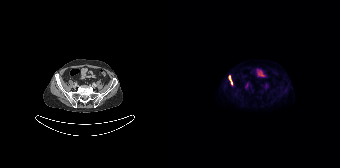
Coordinates are pixels of the whole 340×168 image, on the PET (right) panel. PSMA-avid tumor lesion bounding box (x0,y0,x1,y1): [228,75,232,85].